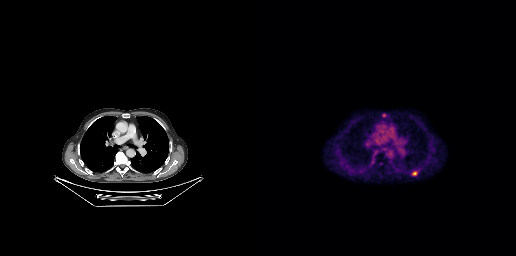
Two-panel axial: CT | PSMA PET, 18F tracer. Slice 186 of 263.
Coordinates are pixels of the whole 516×256 image, on the PET (right) panel. PSMA-avid tumor lesion bounding boxes:
| # | x0 | y0 | x1 | y1 |
|---|---|---|---|---|
| 1 | 412 | 171 | 416 | 175 |